- Left: CT. Right: PSMA PET, same axial level, [18F]PSMA-1007 tracer
- slice position z = -1074 mm
- PET matrix 200×200, 4.1 mm in-plane voxel size
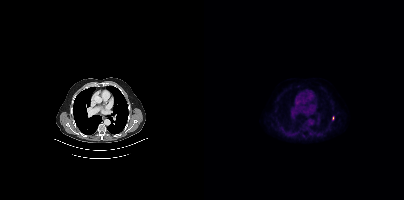
Findings: Only PSMA-avid lesion pieces thinner than 2 PET voxels on this slice (not listed).